Left: CT. Right: PSMA PET, same axial level, [18F]PSMA-1007 tracer. Slice 58 of 446. PET matrix 200×200, 4.1 mm in-plane voxel size.
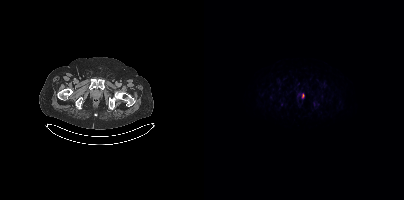
Coordinates are pixels of the whole 404×200 image, on the PET (right) panel. PSMA-avid tumor lesion bounding box (x0,y0,x1,y1): [302,93,304,98].